modality: PSMA PET/CT | tracer: [18F]PSMA-1007 | view: axial | PET matrix: 200×200
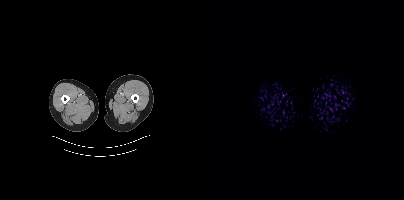
No PSMA-avid tumor lesions on this slice.